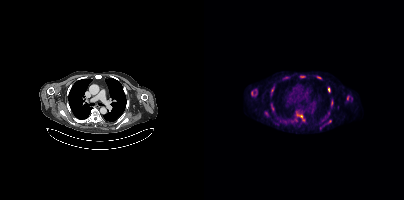
modality: PSMA PET/CT | tracer: 18F-PSMA | view: axial
Coordinates are pixels of the whole 404×200 image, on the PET (right) panel. PSMA-avid tumor lesion bounding boxes (x1, y1, x2, y2): x1=297 y1=114 x2=304 y2=120 | x1=265 y1=111 x2=268 y2=115 | x1=284 y1=76 x2=288 y2=79 | x1=317 y1=76 x2=321 y2=79 | x1=328 y1=88 x2=330 y2=92 | x1=271 y1=103 x2=273 y2=107 | x1=300 y1=76 x2=304 y2=77 | x1=331 y1=101 x2=332 y2=105. Small PSMA-avid foci (2 to 4 PET voxels across) near (center x, center y): (329, 121) | (272, 88) | (347, 97) | (328, 112).